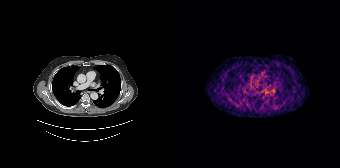
Left: CT. Right: PSMA PET, same axial level, 68Ga-PSMA tracer. PET matrix 168×168, 4.1 mm in-plane voxel size. No PSMA-avid tumor lesions on this slice.